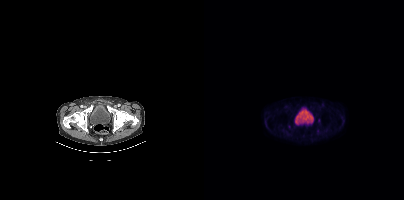
This slice has no annotated PSMA-avid lesion. Paired axial CT (left) and PSMA PET (right), 18F-PSMA tracer. Slice 67 of 435.